Technique: Two-panel axial: CT | PSMA PET, 18F-PSMA tracer. acquired on Siemens Biograph mCT Flow 20. PET matrix 200×200, 4.1 mm in-plane voxel size.
Note: A rectangular block over the head has been blanked out for de-identification.
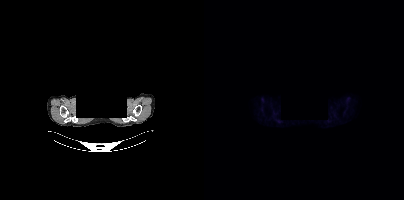
Findings: No tumor lesions annotated on this slice.